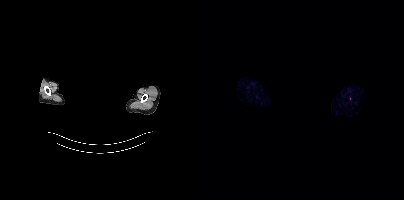
No tumor lesions annotated on this slice.
Any black rectangle over the head is a privacy mask, not anatomy.